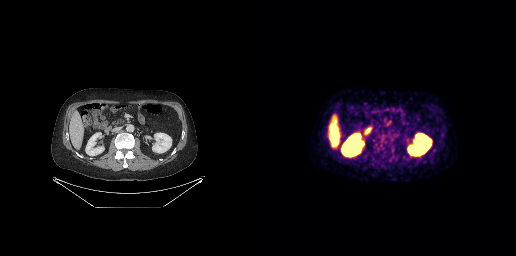
modality: PSMA PET/CT | tracer: 18F-PSMA | view: axial | PET matrix: 256×256
This slice has no annotated PSMA-avid lesion.